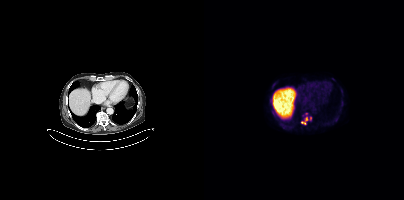
Paired axial CT (left) and PSMA PET (right), [18F]PSMA-1007 tracer. Acquired on Siemens Biograph mCT Flow 20. Slice 246 of 403. PET matrix 200×200, 4.1 mm in-plane voxel size. Coordinates are pixels of the whole 404×200 image, on the PET (right) panel. (showing 5 of 6 foci) Small PSMA-avid foci (2 to 4 PET voxels across) near (center x, center y): (305, 115), (310, 118), (303, 122), (332, 78), (304, 118).